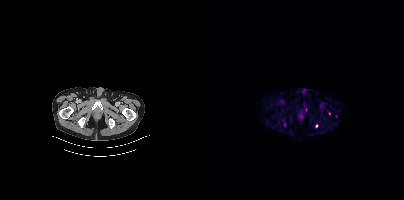
modality: PSMA PET/CT | tracer: [18F]PSMA-1007 | view: axial
Coordinates are pixels of the whole 404×200 image, on the PET (right) panel. (showing 2 of 4 foci) Small PSMA-avid foci (2 to 4 PET voxels across) near (center x, center y): (316, 125) / (329, 113).